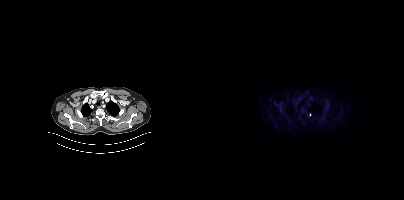
Only PSMA-avid lesion pieces thinner than 2 PET voxels on this slice (not listed). Two-panel axial: CT | PSMA PET, 18F tracer. PET matrix 200×200, 4.1 mm in-plane voxel size.